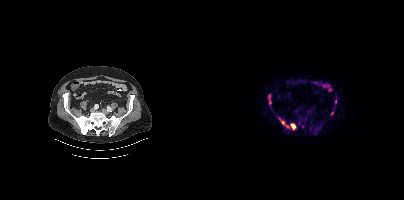
Two-panel axial: CT | PSMA PET, [18F]PSMA-1007 tracer. Acquired on Siemens Biograph mCT Flow 20.
Coordinates are pixels of the whole 404×200 image, on the PET (right) panel. PSMA-avid tumor lesion bounding boxes (partial; 2 more foci not listed):
| # | x0 | y0 | x1 | y1 |
|---|---|---|---|---|
| 1 | 290 | 123 | 296 | 129 |
| 2 | 281 | 121 | 289 | 127 |
Small PSMA-avid foci (2 to 4 PET voxels across) near (center x, center y): (332, 113); (335, 101); (279, 118).